Head region blanked for anonymization (face removed). Left: CT. Right: PSMA PET, same axial level, 18F tracer. Slice 420 of 448. PET matrix 200×200, 4.1 mm in-plane voxel size.
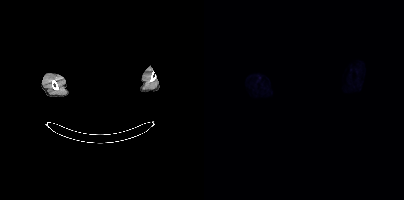
This slice has no annotated PSMA-avid lesion.